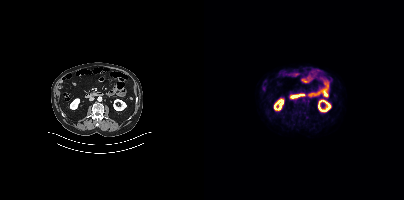
Left: CT. Right: PSMA PET, same axial level, 18F tracer. Slice position z = -780 mm. PET matrix 200×200, 4.1 mm in-plane voxel size. Only PSMA-avid lesion pieces thinner than 2 PET voxels on this slice (not listed).